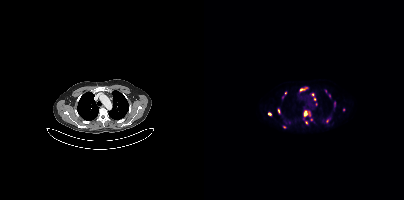
modality: PSMA PET/CT | tracer: [18F]PSMA-1007 | view: axial | PET matrix: 200×200
Coordinates are pixels of the whole 404×200 image, on the PET (right) panel. PSMA-avid tumor lesion bounding boxes (x0, y0)-(x1, y1): (304, 112)-(310, 116); (300, 87)-(307, 91); (278, 109)-(280, 113); (334, 102)-(335, 106). Small PSMA-avid foci (2 to 4 PET voxels across) near (center x, center y): (313, 94); (269, 114); (327, 120); (325, 91); (285, 93); (306, 122); (284, 126); (316, 104); (343, 109); (311, 119); (314, 98).